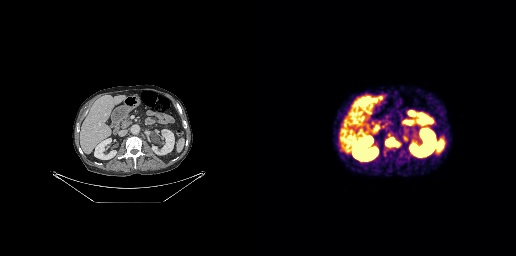
{"modality":"PSMA PET/CT","view":"axial","tracer":"[68Ga]Ga-PSMA-11","image_size":[516,256],"boxes_on":"pet_panel","coord_format":"x0,y0,x1,y1","lesion_bboxes":[[386,138,398,146]]}